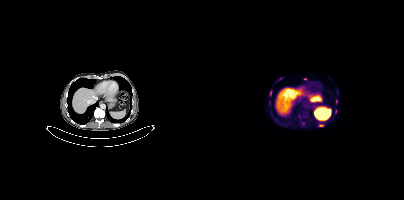
Findings: Coordinates are pixels of the whole 404×200 image, on the PET (right) panel. (showing 4 of 5 foci) PSMA-avid tumor lesion bounding boxes (x0,y0,x1,y1): [319,124,323,126], [270,91,271,95]. Small PSMA-avid foci (2 to 4 PET voxels across) near (center x, center y): (336, 101), (335, 111).
Technique: Left: CT. Right: PSMA PET, same axial level, 18F-PSMA tracer. acquired on Siemens Biograph mCT Flow 20. slice 224 of 403.